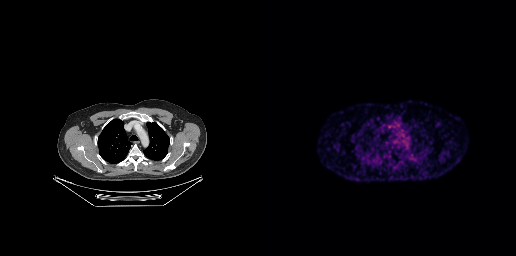
modality: PSMA PET/CT | tracer: 68Ga-PSMA | view: axial | PET matrix: 256×256
Negative for PSMA-avid disease on this slice.